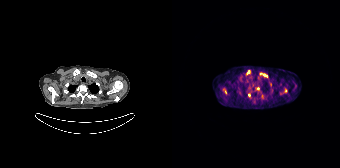
Coordinates are pixels of the whole 340×168 image, on the PET (right) panel. (showing 9 of 11 foci) PSMA-avid tumor lesion bounding boxes (x0,y0,x1,y1): [246,70,249,75] [263,74,267,77]. Small PSMA-avid foci (2 to 4 PET voxels across) near (center x, center y): (270, 83) (285, 90) (258, 88) (249, 95) (239, 92) (225, 92) (260, 73).
modality: PSMA PET/CT | tracer: [68Ga]Ga-PSMA-11 | view: axial